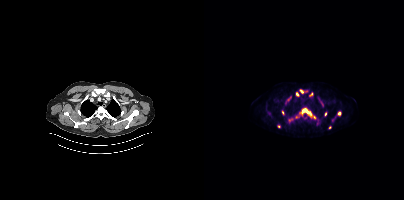
Technique: Two-panel axial: CT | PSMA PET, [18F]PSMA-1007 tracer. slice 333 of 429. PET matrix 200×200, 4.1 mm in-plane voxel size.
Findings: Coordinates are pixels of the whole 404×200 image, on the PET (right) panel. (showing 9 of 12 foci) PSMA-avid tumor lesion bounding box (x1, y1, x2, y2): x1=302 y1=109 x2=315 y2=118. Small PSMA-avid foci (2 to 4 PET voxels across) near (center x, center y): (339, 113) | (297, 94) | (282, 112) | (301, 91) | (325, 114) | (279, 125) | (329, 127) | (296, 116).